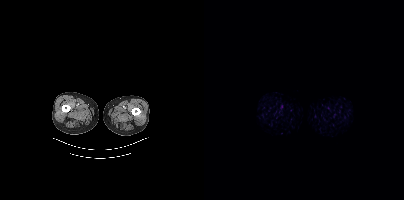
No tumor lesions annotated on this slice. Paired axial CT (left) and PSMA PET (right), 18F-PSMA tracer. PET matrix 200×200, 4.1 mm in-plane voxel size.